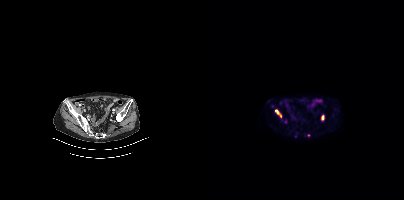
Paired axial CT (left) and PSMA PET (right), 68Ga-PSMA tracer. Acquired on Siemens Biograph mCT Flow 20.
Coordinates are pixels of the whole 404×200 image, on the PET (right) panel. PSMA-avid tumor lesion bounding boxes:
| # | x0 | y0 | x1 | y1 |
|---|---|---|---|---|
| 1 | 275 | 110 | 281 | 117 |
| 2 | 322 | 115 | 323 | 119 |
Small PSMA-avid foci (2 to 4 PET voxels across) near (center x, center y): (272, 106); (308, 135); (268, 100).